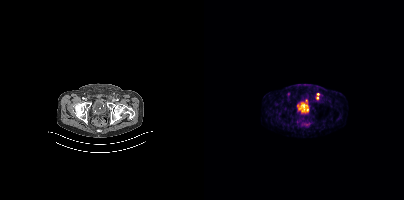
Two-panel axial: CT | PSMA PET, [68Ga]Ga-PSMA-11 tracer. Coordinates are pixels of the whole 404×200 image, on the PET (right) panel. Small PSMA-avid foci (2 to 4 PET voxels across) near (center x, center y): (318, 94) | (317, 98) | (306, 100).